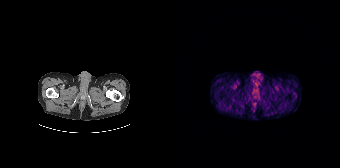
{"image_size":[340,168],"boxes_on":"pet_panel","coord_format":"x0,y0,x1,y1","psma_avid_lesions":false,"modality":"PSMA PET/CT","view":"axial","tracer":"[68Ga]Ga-PSMA-11"}